Two-panel axial: CT | PSMA PET, 68Ga tracer. Acquired on Siemens Biograph mCT Flow 20. Slice position z = -1470 mm. PET matrix 200×200, 4.1 mm in-plane voxel size.
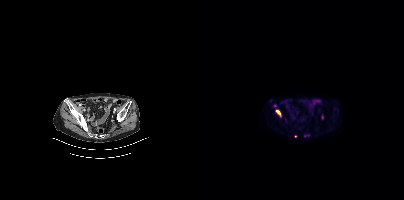
Coordinates are pixels of the whole 404×200 image, on the PET (right) panel. (showing 4 of 5 foci) PSMA-avid tumor lesion bounding boxes (x0, y0)-(x1, y1): (276, 110)-(280, 115) / (304, 134)-(308, 137). Small PSMA-avid foci (2 to 4 PET voxels across) near (center x, center y): (274, 105) / (295, 136).